modality: PSMA PET/CT | tracer: 18F-PSMA | view: axial | PET matrix: 200×200
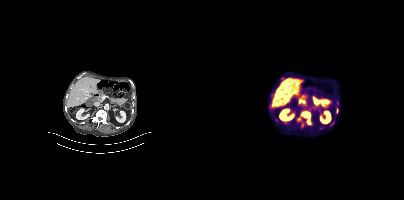
Coordinates are pixels of the whole 404×200 image, on the PET (right) panel. (showing 1 of 2 foci) PSMA-avid tumor lesion bounding box (x0, y0)-(x1, y1): (305, 115)-(310, 120).